- Two-panel axial: CT | PSMA PET, [18F]PSMA-1007 tracer
- acquired on Siemens Biograph mCT Flow 20
- slice 190 of 344
- PET matrix 200×200, 4.1 mm in-plane voxel size
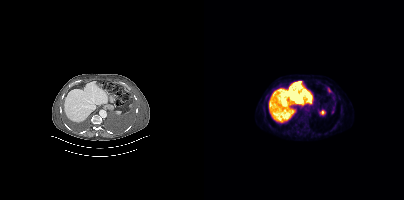
Findings: Coordinates are pixels of the whole 404×200 image, on the PET (right) panel. PSMA-avid tumor lesion bounding boxes (x1, y1, x2, y2): x1=327 y1=87 x2=331 y2=92; x1=331 y1=109 x2=334 y2=113.